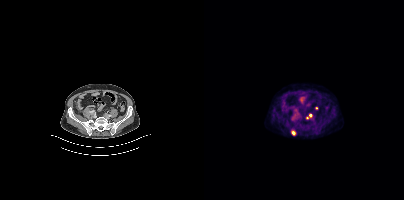
- Left: CT. Right: PSMA PET, same axial level, 18F-PSMA tracer
- PET matrix 200×200, 4.1 mm in-plane voxel size
Findings: Coordinates are pixels of the whole 404×200 image, on the PET (right) panel. (showing 2 of 3 foci) PSMA-avid tumor lesion bounding box (x0,y0,x1,y1): [291,129,296,135]. Small PSMA-avid focus (2 to 4 PET voxels across) near (center x, center y): (310, 115).